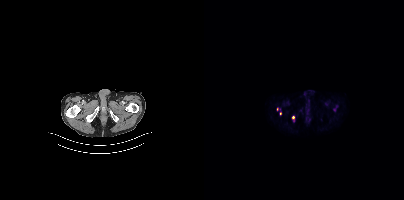
Findings: Coordinates are pixels of the whole 404×200 image, on the PET (right) panel. (showing 2 of 3 foci) Small PSMA-avid foci (2 to 4 PET voxels across) near (center x, center y): (293, 117) / (280, 113).
- Paired axial CT (left) and PSMA PET (right), [18F]PSMA-1007 tracer
- slice 27 of 403
- PET matrix 200×200, 4.1 mm in-plane voxel size